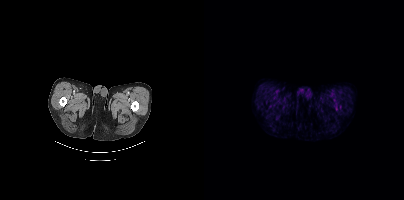
{"image_size":[404,200],"boxes_on":"pet_panel","coord_format":"x0,y0,x1,y1","psma_avid_lesions":false,"modality":"PSMA PET/CT","view":"axial","tracer":"18F-PSMA"}